Technique: Left: CT. Right: PSMA PET, same axial level, 18F-PSMA tracer. acquired on GE Discovery 690. slice 108 of 263. PET matrix 256×256, 2.7 mm in-plane voxel size.
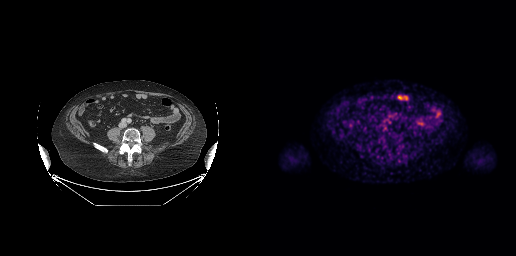
Findings: No tumor lesions annotated on this slice.